Paired axial CT (left) and PSMA PET (right), 18F-PSMA tracer.
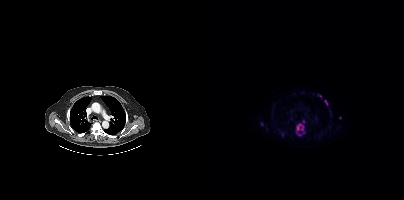
Coordinates are pixels of the whole 404×200 image, on the PET (right) panel. (showing 4 of 5 foci) PSMA-avid tumor lesion bounding boxes (x1, y1, x2, y2): x1=297 y1=124 x2=303 y2=130 | x1=325 y1=100 x2=327 y2=105. Small PSMA-avid foci (2 to 4 PET voxels across) near (center x, center y): (303, 121) | (299, 134).